Privacy masking over the head, with the pixels inside a rectangle set to black.
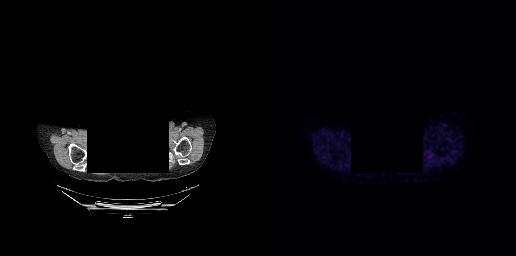
This slice has no annotated PSMA-avid lesion.